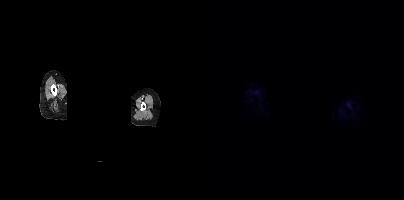
{"image_size":[404,200],"boxes_on":"pet_panel","coord_format":"x0,y0,x1,y1","psma_avid_lesions":false,"redaction":"head region blanked (face removed)","modality":"PSMA PET/CT","view":"axial","tracer":"68Ga-PSMA"}